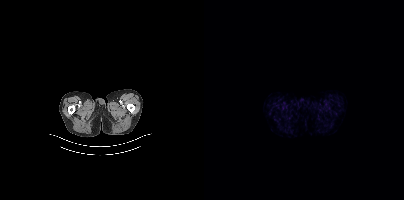
Paired axial CT (left) and PSMA PET (right), 18F-PSMA tracer. Acquired on Siemens Biograph mCT Flow 20. Slice position z = -990 mm. PET matrix 200×200, 4.1 mm in-plane voxel size. No tumor lesions annotated on this slice.